Left: CT. Right: PSMA PET, same axial level, 18F-PSMA tracer.
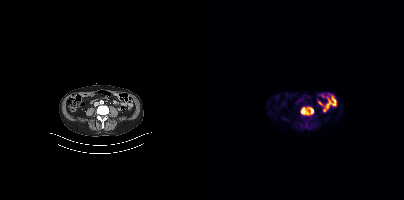
Coordinates are pixels of the whole 404×200 image, on the PET (right) panel. PSMA-avid tumor lesion bounding box (x0, y0)-(x1, y1): (301, 107)-(313, 115). Small PSMA-avid focus (2 to 4 PET voxels across) near (center x, center y): (306, 126).